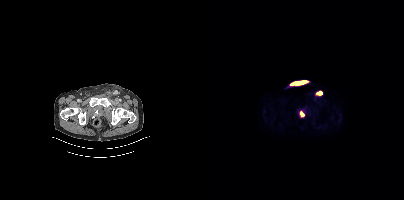
Findings: Coordinates are pixels of the whole 404×200 image, on the PET (right) panel. PSMA-avid tumor lesion bounding boxes (x1, y1, x2, y2): x1=316 y1=91 x2=322 y2=95 | x1=300 y1=111 x2=304 y2=116.
Technique: Left: CT. Right: PSMA PET, same axial level, 18F-PSMA tracer. acquired on Siemens Biograph mCT Flow 20. slice position z = -1544 mm.